De-identified by setting a box covering the face to black before release.
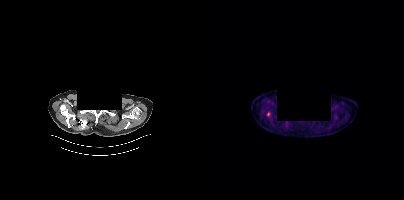
Coordinates are pixels of the whole 404×200 image, on the PET (right) panel. Small PSMA-avid focus (2 to 4 PET voxels across) near (center x, center y): (268, 114).